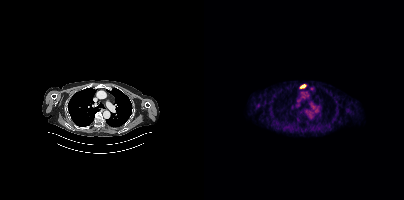
Technique: Left: CT. Right: PSMA PET, same axial level, 18F-PSMA tracer. acquired on Siemens Biograph mCT Flow 20. slice position z = -504 mm. PET matrix 200×200, 4.1 mm in-plane voxel size.
Findings: Coordinates are pixels of the whole 404×200 image, on the PET (right) panel. PSMA-avid tumor lesion bounding box (x0,y0,x1,y1): [300,84,305,88].